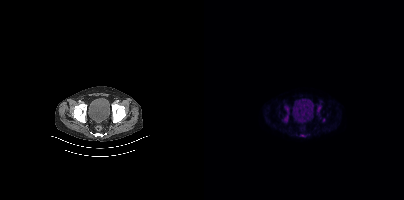
Coordinates are pixels of the whole 404×200 image, on the PET (right) panel. PSMA-avid tumor lesion bounding boxes (x0, y0)-(x1, y1): (284, 106)-(288, 122) / (317, 105)-(321, 112). Small PSMA-avid focus (2 to 4 PET voxels across) near (center x, center y): (324, 119).